- any black rectangle over the head is a privacy mask, not anatomy
- Paired axial CT (left) and PSMA PET (right), [18F]PSMA-1007 tracer
- PET matrix 200×200, 4.1 mm in-plane voxel size
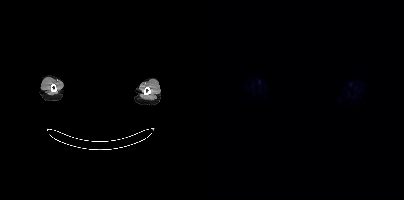
Findings: No tumor lesions annotated on this slice.